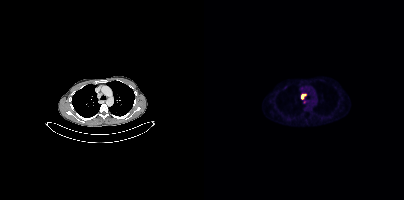
Coordinates are pixels of the whole 404×200 image, on the PET (right) panel. (showing 2 of 3 foci) PSMA-avid tumor lesion bounding box (x1, y1, x2, y2): x1=301 y1=94 x2=305 y2=98. Small PSMA-avid focus (2 to 4 PET voxels across) near (center x, center y): (302, 88).